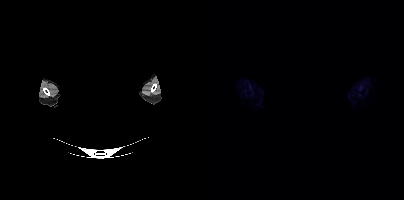
The face region was removed for patient privacy by blanking a rectangle over the head.
This slice has no annotated PSMA-avid lesion.